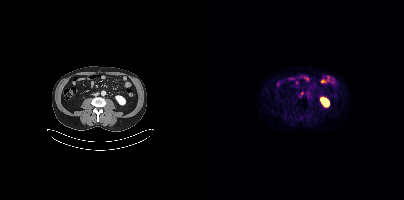
Coordinates are pixels of the whole 404×200 image, on the PET (right) panel. Small PSMA-avid focus (2 to 4 PET voxels across) near (center x, center y): (301, 93).